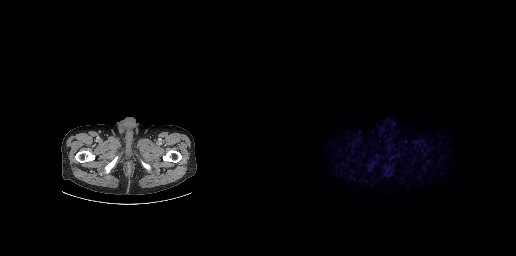
Findings: Coordinates are pixels of the whole 516×256 image, on the PET (right) panel. PSMA-avid tumor lesion bounding box (x0,y0,x1,y1): [374,158,378,162].
Technique: Left: CT. Right: PSMA PET, same axial level, 18F tracer.